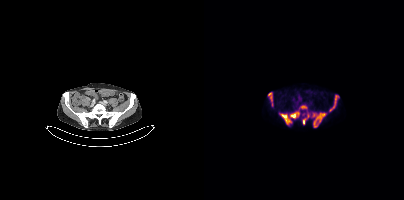
Coordinates are pixels of the whole 404×200 image, on the PET (right) panel. (showing 5 of 6 foci) PSMA-avid tumor lesion bounding boxes (x1, y1, x2, y2): x1=279 y1=105 x2=307 y2=124; x1=312 y1=112 x2=326 y2=127; x1=329 y1=95 x2=339 y2=111; x1=268 y1=92 x2=273 y2=106; x1=302 y1=113 x2=309 y2=124.